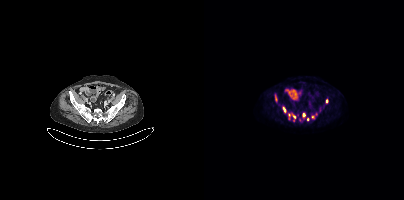
Coordinates are pixels of the whole 404×200 image, on the PET (right) panel. (showing 9 of 10 foci) PSMA-avid tumor lesion bounding boxes (x0, y0)-(x1, y1): (302, 113)-(305, 119) | (288, 114)-(290, 120) | (283, 107)-(285, 112) | (275, 95)-(276, 100). Small PSMA-avid foci (2 to 4 PET voxels across) near (center x, center y): (308, 119) | (326, 101) | (294, 117) | (312, 116) | (301, 120).
modality: PSMA PET/CT | tracer: 18F | view: axial